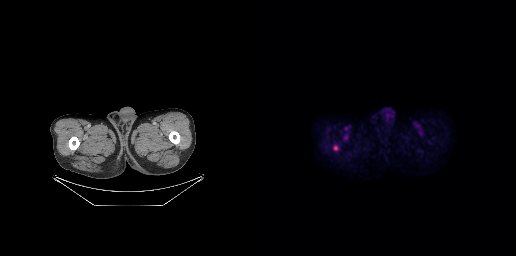
{"modality":"PSMA PET/CT","view":"axial","tracer":"[18F]PSMA-1007","image_size":[516,256],"boxes_on":"pet_panel","coord_format":"x0,y0,x1,y1","lesion_bboxes":[],"small_foci_centers":[[335,147]]}